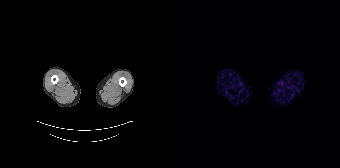
Negative for PSMA-avid disease on this slice. Two-panel axial: CT | PSMA PET, 68Ga-PSMA tracer. Slice position z = -998 mm.